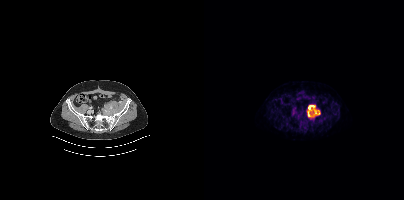
{"modality":"PSMA PET/CT","view":"axial","tracer":"18F-PSMA","image_size":[404,200],"boxes_on":"pet_panel","coord_format":"x0,y0,x1,y1","lesion_bboxes":[[307,104,320,117]]}